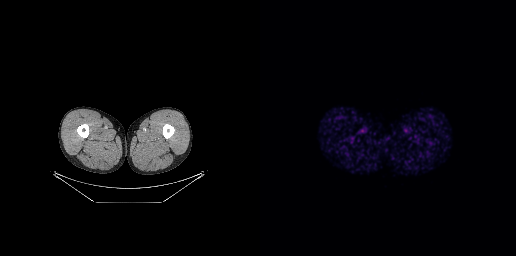
Findings: No PSMA-avid tumor lesions on this slice.
- Two-panel axial: CT | PSMA PET, [68Ga]Ga-PSMA-11 tracer
- slice 31 of 299